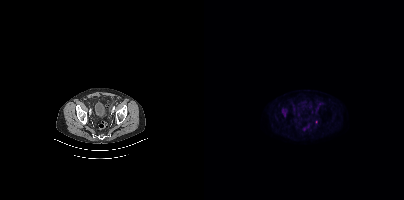
{"image_size":[404,200],"boxes_on":"pet_panel","coord_format":"x0,y0,x1,y1","partial":true,"lesion_bboxes":[[281,109,287,116]],"modality":"PSMA PET/CT","view":"axial","tracer":"[18F]PSMA-1007"}